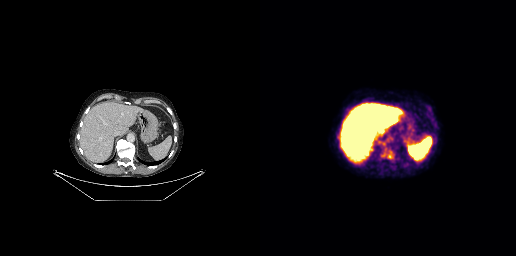
Technique: Two-panel axial: CT | PSMA PET, [18F]PSMA-1007 tracer. acquired on GE Discovery 690. PET matrix 256×256, 2.7 mm in-plane voxel size.
Findings: Coordinates are pixels of the whole 516×256 image, on the PET (right) panel. Small PSMA-avid focus (2 to 4 PET voxels across) near (center x, center y): (389, 156).